modality: PSMA PET/CT | tracer: 18F | view: axial | PET matrix: 256×256
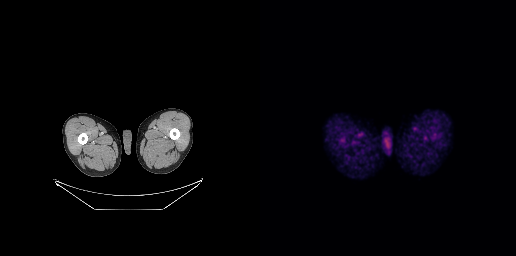
No PSMA-avid tumor lesions on this slice.